modality: PSMA PET/CT | tracer: 68Ga-PSMA | view: axial | PET matrix: 168×168
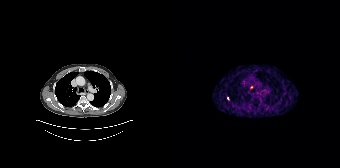
Coordinates are pixels of the whole 340×168 image, on the PET (right) panel. (showing 1 of 2 foci) Small PSMA-avid focus (2 to 4 PET voxels across) near (center x, center y): (251, 86).